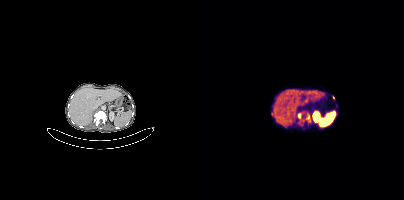
Findings: Coordinates are pixels of the whole 404×200 image, on the PET (right) panel. (showing 4 of 5 foci) PSMA-avid tumor lesion bounding boxes (x1, y1, x2, y2): x1=306 y1=113 x2=310 y2=122; x1=297 y1=113 x2=301 y2=119; x1=271 y1=112 x2=272 y2=116. Small PSMA-avid focus (2 to 4 PET voxels across) near (center x, center y): (333, 97).
- Two-panel axial: CT | PSMA PET, [68Ga]Ga-PSMA-11 tracer
- acquired on Siemens Biograph mCT Flow 20
- slice 200 of 393
- PET matrix 200×200, 4.1 mm in-plane voxel size